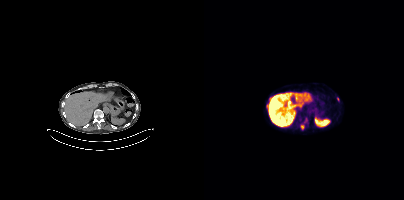
Findings: Coordinates are pixels of the whole 404×200 image, on the PET (right) panel. PSMA-avid tumor lesion bounding boxes (x1, y1, x2, y2): x1=301 y1=125 x2=303 y2=129 / x1=266 y1=104 x2=268 y2=108. Small PSMA-avid focus (2 to 4 PET voxels across) near (center x, center y): (337, 99).
- Left: CT. Right: PSMA PET, same axial level, [18F]PSMA-1007 tracer
- acquired on Siemens Biograph mCT Flow 20
- PET matrix 200×200, 4.1 mm in-plane voxel size